modality: PSMA PET/CT | tracer: [18F]PSMA-1007 | view: axial
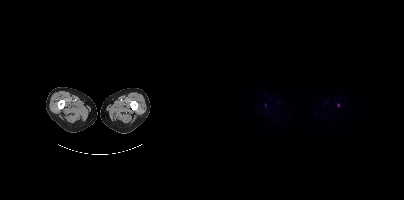
Coordinates are pixels of the whole 404×200 image, on the PET (right) panel. Small PSMA-avid foci (2 to 4 PET voxels across) near (center x, center y): (338, 105); (265, 105).